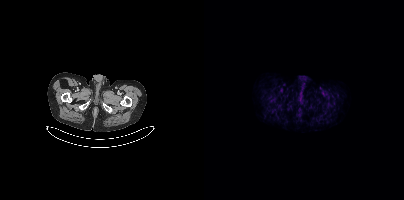
- Paired axial CT (left) and PSMA PET (right), 18F tracer
- acquired on Siemens Biograph mCT Flow 20
- slice position z = -973 mm
Findings: No PSMA-avid tumor lesions on this slice.